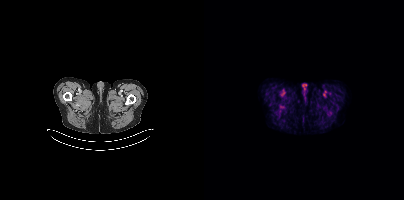
Two-panel axial: CT | PSMA PET, 18F-PSMA tracer. No tumor lesions annotated on this slice.